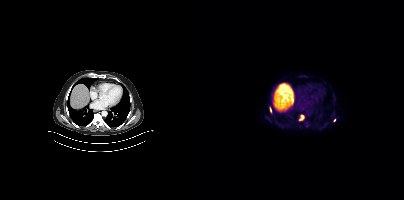
Coordinates are pixels of the whole 404×200 image, on the PET (right) panel. PSMA-avid tumor lesion bounding boxes (x0,y0,x1,y1): [299,115,304,120] [270,107,271,112]. Small PSMA-avid focus (2 to 4 PET voxels across) near (center x, center y): (334, 120).